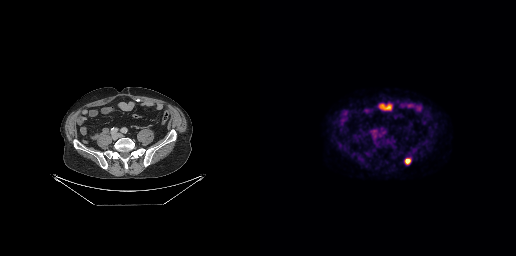
- Two-panel axial: CT | PSMA PET, [18F]PSMA-1007 tracer
- acquired on GE Discovery 690
- PET matrix 256×256, 2.7 mm in-plane voxel size
Findings: Coordinates are pixels of the whole 516×256 image, on the PET (right) panel. PSMA-avid tumor lesion bounding box (x1, y1, x2, y2): x1=405 y1=158 x2=410 y2=164.